modality: PSMA PET/CT | tracer: [18F]PSMA-1007 | view: axial
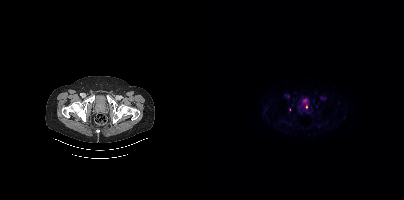
Coordinates are pixels of the whole 404×200 image, on the PET (right) panel. Small PSMA-avid foci (2 to 4 PET voxels across) near (center x, center y): (306, 106) | (289, 109).